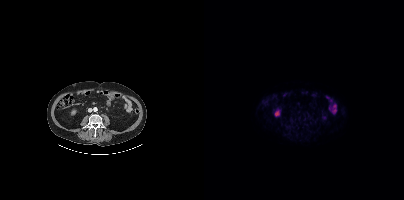
This slice has no annotated PSMA-avid lesion. Two-panel axial: CT | PSMA PET, 18F-PSMA tracer. PET matrix 200×200, 4.1 mm in-plane voxel size.